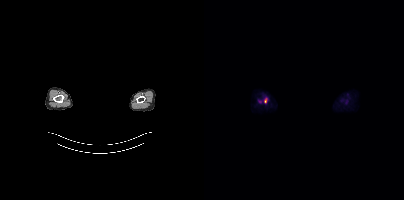
Two-panel axial: CT | PSMA PET, 18F-PSMA tracer. Acquired on Siemens Biograph mCT Flow 20. Slice 336 of 373. Facial anatomy redacted by setting a rectangular region of the head to black.
Coordinates are pixels of the whole 404×200 image, on the PET (right) panel. PSMA-avid tumor lesion bounding boxes:
| # | x0 | y0 | x1 | y1 |
|---|---|---|---|---|
| 1 | 264 | 98 | 266 | 102 |
Small PSMA-avid focus (2 to 4 PET voxels across) near (center x, center y): (259, 100).